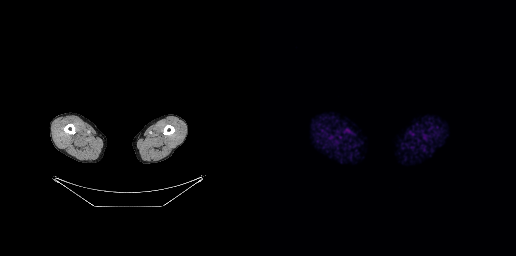
{"modality":"PSMA PET/CT","view":"axial","tracer":"18F-PSMA","image_size":[516,256],"boxes_on":"pet_panel","coord_format":"x0,y0,x1,y1","psma_avid_lesions":false}